Paired axial CT (left) and PSMA PET (right), 18F tracer. Acquired on Siemens Biograph mCT Flow 20.
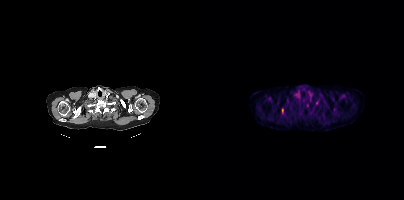
Coordinates are pixels of the whole 404×200 image, on the PET (right) panel. PSMA-avid tumor lesion bounding box (x1, y1, x2, y2): x1=282 y1=108 x2=283 y2=113.